- any black rectangle over the head is a privacy mask, not anatomy
- Paired axial CT (left) and PSMA PET (right), 68Ga-PSMA tracer
- slice 443 of 444
- PET matrix 200×200, 4.1 mm in-plane voxel size
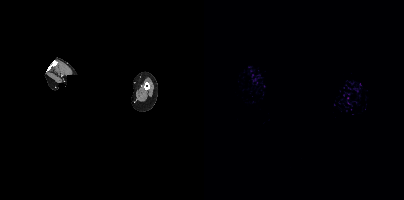
Findings: This slice has no annotated PSMA-avid lesion.